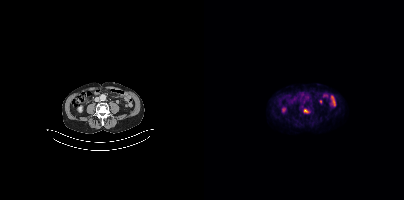
Two-panel axial: CT | PSMA PET, 18F-PSMA tracer. Slice position z = -775 mm. PET matrix 200×200, 4.1 mm in-plane voxel size.
Coordinates are pixels of the whole 404×200 image, on the PET (right) panel. PSMA-avid tumor lesion bounding boxes:
| # | x0 | y0 | x1 | y1 |
|---|---|---|---|---|
| 1 | 304 | 109 | 309 | 113 |